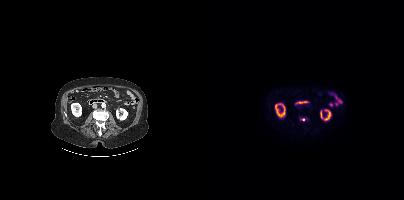
Findings: Only PSMA-avid lesion pieces thinner than 2 PET voxels on this slice (not listed).
- Two-panel axial: CT | PSMA PET, 18F tracer